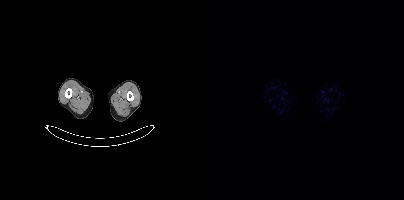
Technique: Left: CT. Right: PSMA PET, same axial level, [18F]PSMA-1007 tracer. acquired on Siemens Biograph mCT Flow 20. slice position z = -1620 mm. PET matrix 200×200, 4.1 mm in-plane voxel size.
Findings: This slice has no annotated PSMA-avid lesion.